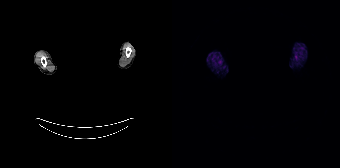
de-identification: face masked with black rectangle | modality: PSMA PET/CT | tracer: [68Ga]Ga-PSMA-11 | view: axial
No PSMA-avid tumor lesions on this slice.